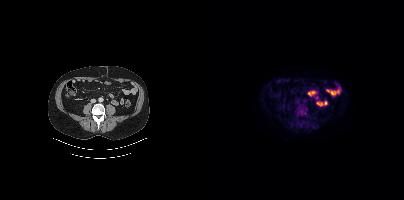
Two-panel axial: CT | PSMA PET, [18F]PSMA-1007 tracer. Slice position z = -1209 mm.
Coordinates are pixels of the whole 404×200 image, on the PET (right) panel. PSMA-avid tumor lesion bounding boxes:
| # | x0 | y0 | x1 | y1 |
|---|---|---|---|---|
| 1 | 296 | 107 | 307 | 115 |
| 2 | 299 | 123 | 302 | 127 |